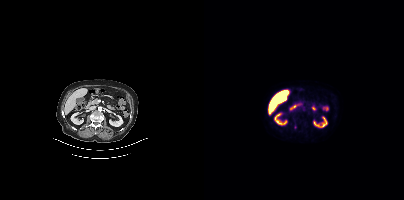
Only PSMA-avid lesion pieces thinner than 2 PET voxels on this slice (not listed).